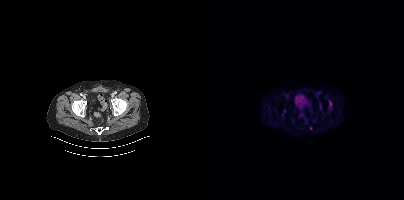
{"modality":"PSMA PET/CT","view":"axial","tracer":"[18F]PSMA-1007","image_size":[404,200],"boxes_on":"pet_panel","coord_format":"x0,y0,x1,y1","partial":true,"lesion_bboxes":[],"small_foci_centers":[[310,128],[330,103]]}